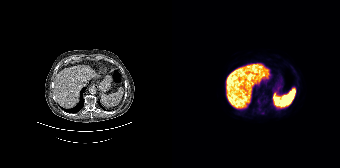
No PSMA-avid tumor lesions on this slice.